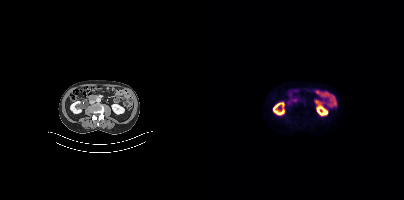
No tumor lesions annotated on this slice.
modality: PSMA PET/CT | tracer: 18F | view: axial | PET matrix: 200×200